Paired axial CT (left) and PSMA PET (right), 18F-PSMA tracer. Acquired on Siemens Biograph 64-4R TruePoint.
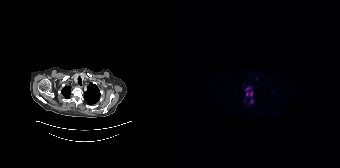
Coordinates are pixels of the whole 340×168 image, on the PET (right) panel. PSMA-avid tumor lesion bounding boxes (partial; 1 more focus not listed):
| # | x0 | y0 | x1 | y1 |
|---|---|---|---|---|
| 1 | 246 | 92 | 252 | 97 |
| 2 | 245 | 87 | 251 | 90 |
| 3 | 250 | 99 | 253 | 103 |